- Left: CT. Right: PSMA PET, same axial level, 18F tracer
- acquired on Siemens Biograph mCT Flow 20
- slice 226 of 431
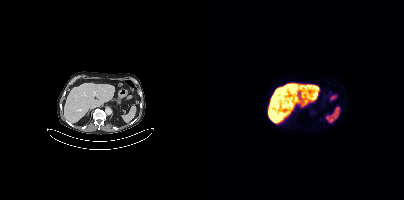
Findings: This slice has no annotated PSMA-avid lesion.